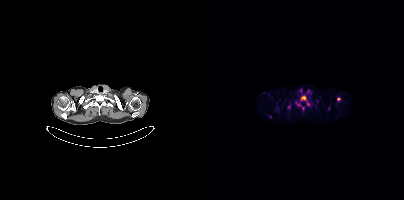
Coordinates are pixels of the whole 404×200 image, on the PET (right) panel. PSMA-avid tumor lesion bounding boxes (partial; 2 more foci not listed):
| # | x0 | y0 | x1 | y1 |
|---|---|---|---|---|
| 1 | 300 | 95 | 309 | 105 |
| 2 | 295 | 101 | 304 | 110 |
Small PSMA-avid foci (2 to 4 PET voxels across) near (center x, center y): (338, 99); (308, 91); (270, 116).
Paired axial CT (left) and PSMA PET (right), 18F-PSMA tracer. Slice position z = -944 mm. PET matrix 200×200, 4.1 mm in-plane voxel size.